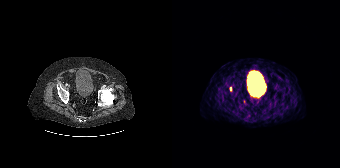
{"image_size":[340,168],"boxes_on":"pet_panel","coord_format":"x0,y0,x1,y1","lesion_bboxes":[],"small_foci_centers":[[230,88]],"modality":"PSMA PET/CT","view":"axial","tracer":"68Ga-PSMA"}